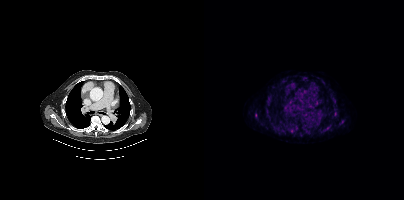
Paired axial CT (left) and PSMA PET (right), 18F-PSMA tracer. Slice 329 of 454. Coordinates are pixels of the whole 404×200 image, on the PET (right) panel. Small PSMA-avid foci (2 to 4 PET voxels across) near (center x, center y): (255, 115) | (291, 130).